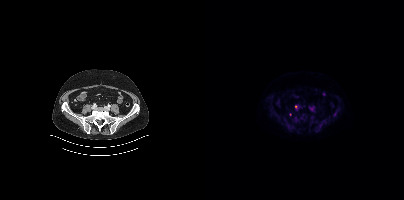
Only PSMA-avid lesion pieces thinner than 2 PET voxels on this slice (not listed).